- Left: CT. Right: PSMA PET, same axial level, [18F]PSMA-1007 tracer
- acquired on Siemens Biograph mCT Flow 20
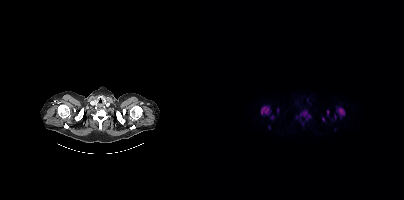
Findings: Coordinates are pixels of the whole 404×200 image, on the PET (right) panel. (showing 9 of 11 foci) PSMA-avid tumor lesion bounding boxes (x0, y0)-(x1, y1): (261, 105)-(271, 115) / (337, 107)-(344, 117) / (300, 110)-(310, 120) / (270, 115)-(274, 119) / (327, 110)-(328, 115) / (277, 108)-(278, 112). Small PSMA-avid foci (2 to 4 PET voxels across) near (center x, center y): (323, 118) / (335, 116) / (269, 127).